modality: PSMA PET/CT | tracer: [68Ga]Ga-PSMA-11 | view: axial | PET matrix: 168×168
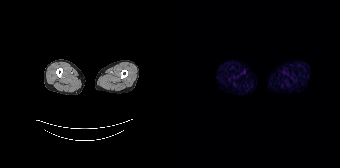
Negative for PSMA-avid disease on this slice.